modality: PSMA PET/CT | tracer: [18F]PSMA-1007 | view: axial | PET matrix: 168×168
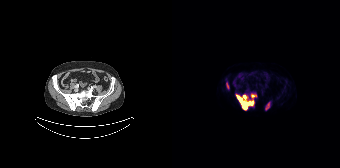
Coordinates are pixels of the whole 340×168 image, on the PET (right) panel. PSMA-avid tumor lesion bounding boxes (x0, y0)-(x1, y1): (236, 94)-(256, 110) | (266, 102)-(269, 109) | (227, 84)-(228, 88).